- Left: CT. Right: PSMA PET, same axial level, 18F-PSMA tracer
- slice 218 of 435
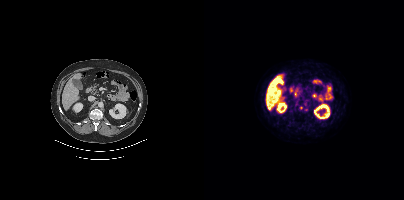
Findings: Coordinates are pixels of the whole 404×200 image, on the PET (right) panel. PSMA-avid tumor lesion bounding box (x1, y1, x2, y2): x1=295 y1=101 x2=298 y2=105. Small PSMA-avid focus (2 to 4 PET voxels across) near (center x, center y): (306, 108).